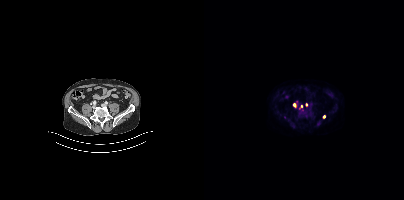
Paired axial CT (left) and PSMA PET (right), 18F tracer. Slice position z = -1290 mm. PET matrix 200×200, 4.1 mm in-plane voxel size. Coordinates are pixels of the whole 404×200 image, on the PET (right) panel. (showing 3 of 4 foci) Small PSMA-avid foci (2 to 4 PET voxels across) near (center x, center y): (306, 104) / (294, 104) / (301, 105).